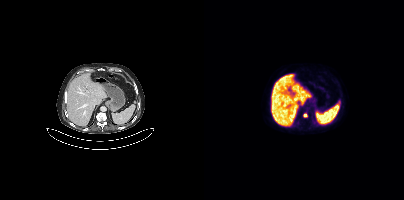
Coordinates are pixels of the whole 404×200 image, on the PET (right) panel. Small PSMA-avid focus (2 to 4 PET voxels across) near (center x, center y): (305, 115).